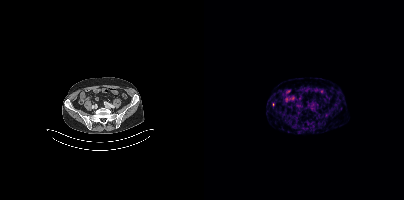
- Left: CT. Right: PSMA PET, same axial level, [68Ga]Ga-PSMA-11 tracer
Findings: Only PSMA-avid lesion pieces thinner than 2 PET voxels on this slice (not listed).